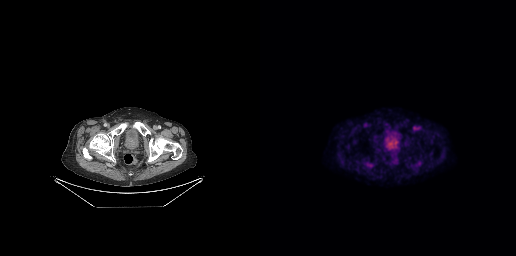
No PSMA-avid tumor lesions on this slice.